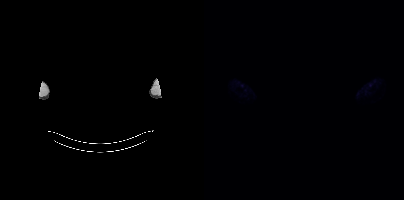
{"modality":"PSMA PET/CT","view":"axial","tracer":"[18F]PSMA-1007","image_size":[404,200],"boxes_on":"pet_panel","coord_format":"x0,y0,x1,y1","deidentification":"face masked with black rectangle","psma_avid_lesions":false}